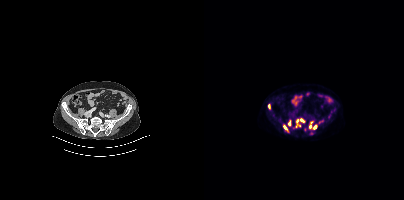
- Left: CT. Right: PSMA PET, same axial level, 18F-PSMA tracer
- slice position z = -812 mm
Findings: Coordinates are pixels of the whole 404×200 image, on the PET (right) panel. (showing 7 of 9 foci) PSMA-avid tumor lesion bounding boxes (x1, y1, x2, y2): x1=309 y1=121 x2=312 y2=128 | x1=313 y1=125 x2=317 y2=129 | x1=268 y1=104 x2=270 y2=110 | x1=300 y1=119 x2=304 y2=122 | x1=283 y1=125 x2=287 y2=130 | x1=288 y1=120 x2=290 y2=125. Small PSMA-avid focus (2 to 4 PET voxels across) near (center x, center y): (297, 120).